Technique: Paired axial CT (left) and PSMA PET (right), [18F]PSMA-1007 tracer. slice position z = -661 mm.
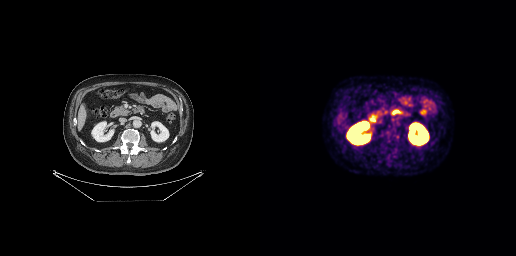
Findings: Negative for PSMA-avid disease on this slice.